Paired axial CT (left) and PSMA PET (right), [68Ga]Ga-PSMA-11 tracer. PET matrix 168×168, 4.1 mm in-plane voxel size.
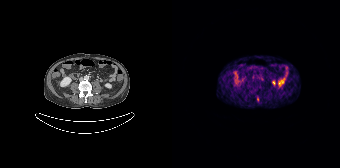
Coordinates are pixels of the whole 340×168 image, on the PET (right) panel. Small PSMA-avid focus (2 to 4 PET voxels across) near (center x, center y): (257, 99).